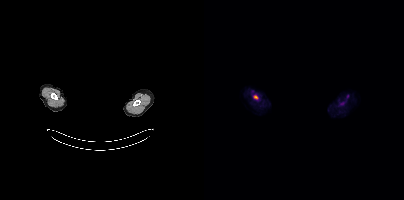
Left: CT. Right: PSMA PET, same axial level, [18F]PSMA-1007 tracer. Slice 347 of 373. The head region is masked for de-identification. Coordinates are pixels of the whole 404×200 image, on the PET (right) panel. Small PSMA-avid focus (2 to 4 PET voxels across) near (center x, center y): (255, 97).